- Left: CT. Right: PSMA PET, same axial level, 18F-PSMA tracer
- acquired on Siemens Biograph mCT Flow 20
- slice 228 of 381
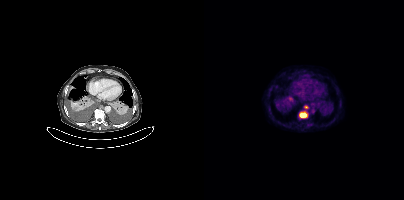
Findings: Coordinates are pixels of the whole 404×200 image, on the PET (right) panel. PSMA-avid tumor lesion bounding boxes (x0,y0,x1,y1): [300,112,306,117]; [304,105,308,108].